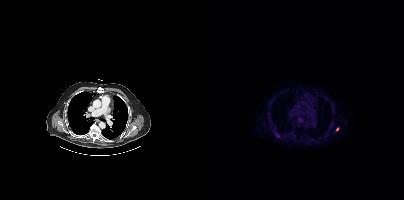
{"modality":"PSMA PET/CT","view":"axial","tracer":"18F-PSMA","image_size":[404,200],"boxes_on":"pet_panel","coord_format":"x0,y0,x1,y1","lesion_bboxes":[],"small_foci_centers":[[337,129]]}